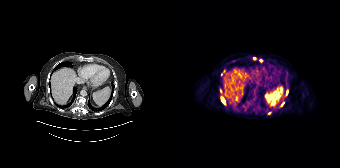
Findings: Coordinates are pixels of the whole 340×168 image, on the PET (right) panel. PSMA-avid tumor lesion bounding boxes (x1, y1, x2, y2): x1=221 y1=98 x2=225 y2=103 | x1=286 y1=90 x2=287 y2=94. Small PSMA-avid foci (2 to 4 PET voxels across) near (center x, center y): (254, 58) | (261, 60) | (220, 90) | (282, 104) | (269, 113).
Technique: Paired axial CT (left) and PSMA PET (right), 68Ga-PSMA tracer. slice 134 of 195. PET matrix 168×168, 4.1 mm in-plane voxel size.